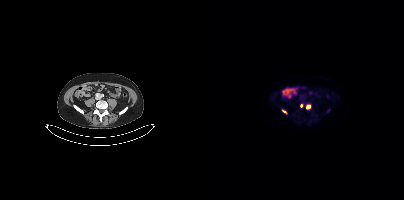
{"modality":"PSMA PET/CT","view":"axial","tracer":"[18F]PSMA-1007","image_size":[404,200],"boxes_on":"pet_panel","coord_format":"x0,y0,x1,y1","lesion_bboxes":[[306,105,310,108],[282,110,286,113]],"small_foci_centers":[[301,105]]}